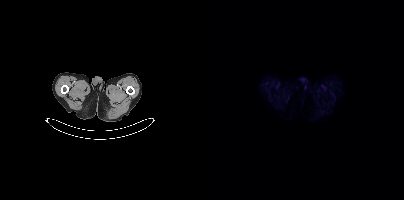
- Two-panel axial: CT | PSMA PET, 18F tracer
Findings: Negative for PSMA-avid disease on this slice.